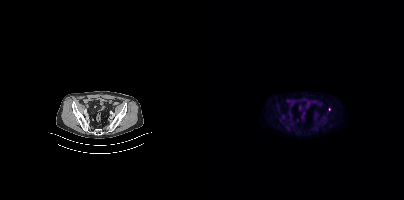
modality: PSMA PET/CT | tracer: 18F-PSMA | view: axial | PET matrix: 200×200
Coordinates are pixels of the whole 404×200 image, on the PET (right) panel. Small PSMA-avid focus (2 to 4 PET voxels across) near (center x, center y): (329, 109).